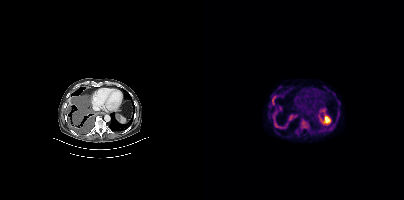
{"modality":"PSMA PET/CT","view":"axial","tracer":"18F-PSMA","image_size":[404,200],"boxes_on":"pet_panel","coord_format":"x0,y0,x1,y1","lesion_bboxes":[[300,120,308,127],[274,119,282,128],[272,95,276,104],[289,115,292,119]],"small_foci_centers":[[268,115]]}